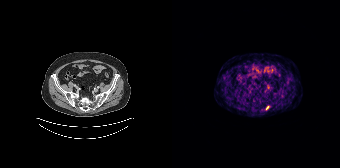
Paired axial CT (left) and PSMA PET (right), [68Ga]Ga-PSMA-11 tracer. Acquired on Siemens Biograph 64-4R TruePoint. Slice position z = -632 mm. PET matrix 168×168, 4.1 mm in-plane voxel size. Coordinates are pixels of the whole 340×168 image, on the PET (right) panel. Small PSMA-avid focus (2 to 4 PET voxels across) near (center x, center y): (267, 107).